- Two-panel axial: CT | PSMA PET, [68Ga]Ga-PSMA-11 tracer
- acquired on Siemens Biograph 64-4R TruePoint
- PET matrix 168×168, 4.1 mm in-plane voxel size
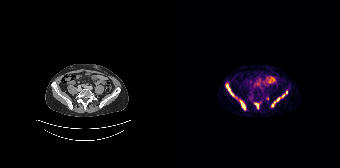
Findings: Coordinates are pixels of the whole 340×168 image, on the PET (right) panel. PSMA-avid tumor lesion bounding boxes (x0,y0,x1,y1): [226,85,234,96], [240,100,245,109], [277,91,287,100], [271,101,275,107]. Small PSMA-avid focus (2 to 4 PET voxels across) near (center x, center y): (257, 105).